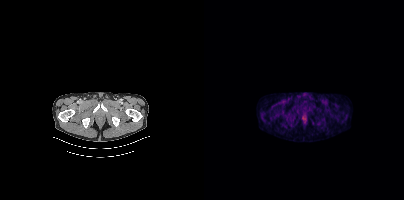
Negative for PSMA-avid disease on this slice. Left: CT. Right: PSMA PET, same axial level, 18F-PSMA tracer. Slice 49 of 448. PET matrix 200×200, 4.1 mm in-plane voxel size.